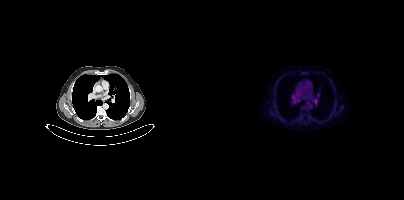
Negative for PSMA-avid disease on this slice.